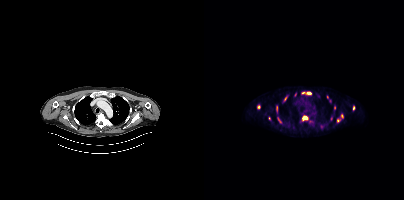
Two-panel axial: CT | PSMA PET, [18F]PSMA-1007 tracer. PET matrix 200×200, 4.1 mm in-plane voxel size.
Coordinates are pixels of the whole 404×200 image, on the PET (right) panel. PSMA-avid tumor lesion bounding boxes (partial; 2 more foci not listed):
| # | x0 | y0 | x1 | y1 |
|---|---|---|---|---|
| 1 | 302 | 116 | 307 | 121 |
| 2 | 306 | 92 | 311 | 94 |
| 3 | 284 | 96 | 287 | 101 |
| 4 | 341 | 114 | 343 | 118 |
| 5 | 353 | 106 | 354 | 110 |
Small PSMA-avid foci (2 to 4 PET voxels across) near (center x, center y): (338, 120); (276, 107); (303, 92); (258, 107); (279, 120); (321, 126); (295, 94); (334, 107); (327, 96).